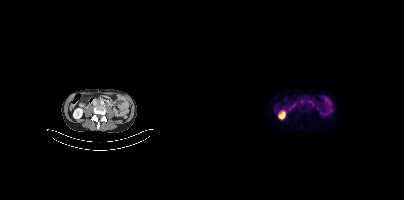
Left: CT. Right: PSMA PET, same axial level, 18F-PSMA tracer. Slice 145 of 423. Coordinates are pixels of the whole 404×200 image, on the PET (right) panel. (showing 1 of 2 foci) Small PSMA-avid focus (2 to 4 PET voxels across) near (center x, center y): (301, 101).